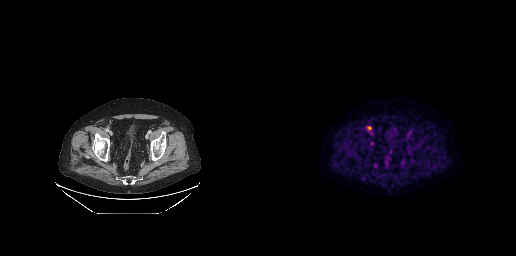
modality: PSMA PET/CT | tracer: 18F | view: axial
Coordinates are pixels of the whole 516×256 image, on the PET (right) panel. PSMA-avid tumor lesion bounding box (x0, y0)-(x1, y1): (367, 126)-(371, 130).